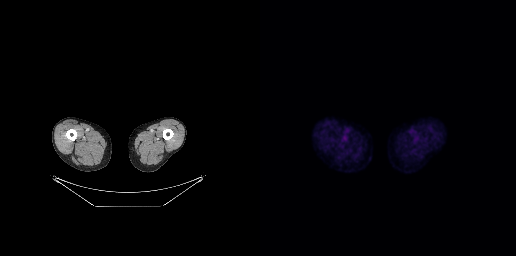
Technique: Two-panel axial: CT | PSMA PET, [18F]PSMA-1007 tracer. slice position z = -931 mm.
Findings: No tumor lesions annotated on this slice.